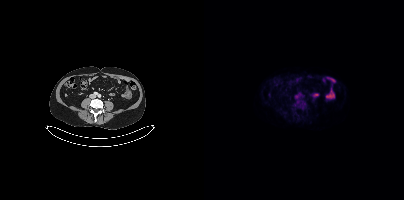
{"image_size":[404,200],"boxes_on":"pet_panel","coord_format":"x0,y0,x1,y1","psma_avid_lesions":false,"modality":"PSMA PET/CT","view":"axial","tracer":"18F-PSMA"}